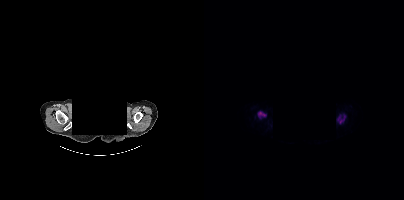
Coordinates are pixels of the whole 404×200 image, on the PET (right) panel. PSMA-avid tumor lesion bounding boxes:
| # | x0 | y0 | x1 | y1 |
|---|---|---|---|---|
| 1 | 338 | 115 | 345 | 123 |
| 2 | 258 | 112 | 265 | 116 |
The head region is masked for de-identification. Paired axial CT (left) and PSMA PET (right), 18F tracer. Slice position z = -360 mm. PET matrix 200×200, 4.1 mm in-plane voxel size.